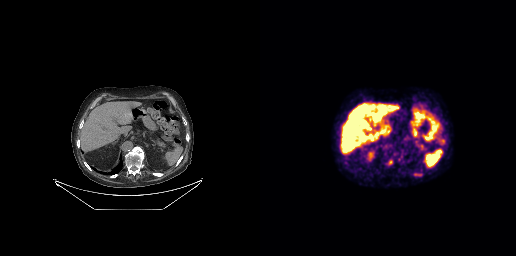
modality: PSMA PET/CT | tracer: [18F]PSMA-1007 | view: axial
Coordinates are pixels of the whole 516×256 image, on the PET (right) panel. PSMA-avid tumor lesion bounding boxes (x0, y0)-(x1, y1): (387, 159)-(392, 165); (414, 173)-(421, 175).